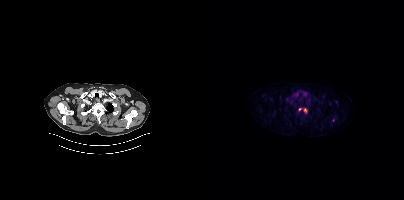
modality: PSMA PET/CT | tracer: [18F]PSMA-1007 | view: axial | PET matrix: 200×200
Coordinates are pixels of the whole 404×200 image, on the PET (right) panel. Small PSMA-avid foci (2 to 4 PET voxels across) near (center x, center y): (305, 110) / (299, 109) / (333, 120).